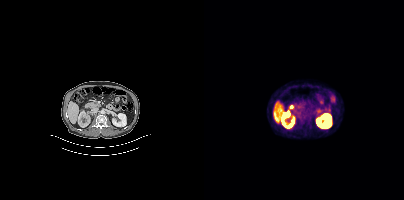
- Two-panel axial: CT | PSMA PET, 18F tracer
- PET matrix 200×200, 4.1 mm in-plane voxel size
Findings: No PSMA-avid tumor lesions on this slice.